Paired axial CT (left) and PSMA PET (right), [18F]PSMA-1007 tracer. Acquired on Siemens Biograph mCT Flow 20. Slice 286 of 413.
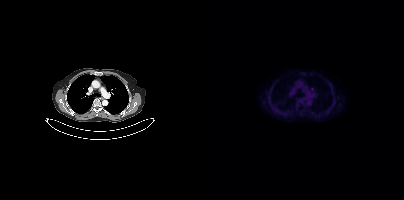
Coordinates are pixels of the whole 404×200 image, on the PET (right) panel. Small PSMA-avid focus (2 to 4 PET voxels across) near (center x, center y): (312, 89).